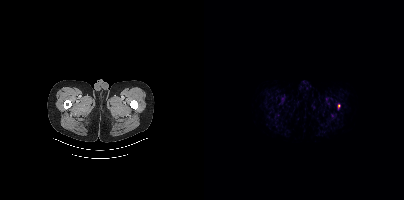
Technique: Paired axial CT (left) and PSMA PET (right), [18F]PSMA-1007 tracer.
Findings: Coordinates are pixels of the whole 404×200 image, on the PET (right) panel. PSMA-avid tumor lesion bounding box (x1, y1, x2, y2): x1=337 y1=104 x2=340 y2=109.